modality: PSMA PET/CT | tracer: 18F-PSMA | view: axial | PET matrix: 200×200
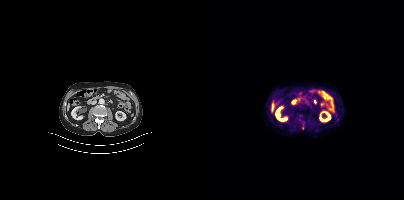
Coordinates are pixels of the whole 404×200 image, on the PET (right) panel. Small PSMA-avid focus (2 to 4 PET voxels across) near (center x, center y): (302, 128).